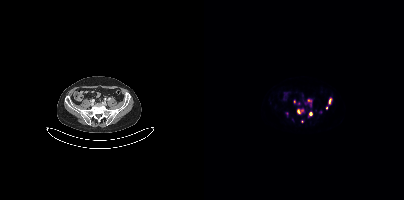
Coordinates are pixels of the whole 404×200 image, on the PET (right) panel. PSMA-avid tumor lesion bounding boxes (partial; 1 more focus not listed):
| # | x0 | y0 | x1 | y1 |
|---|---|---|---|---|
| 1 | 307 | 99 | 311 | 102 |
| 2 | 297 | 109 | 300 | 113 |
Small PSMA-avid foci (2 to 4 PET voxels across) near (center x, center y): (310, 114); (329, 100); (294, 101); (326, 107); (301, 109); (286, 113); (310, 104); (302, 121).
Left: CT. Right: PSMA PET, same axial level, 68Ga-PSMA tracer. Slice 119 of 411.